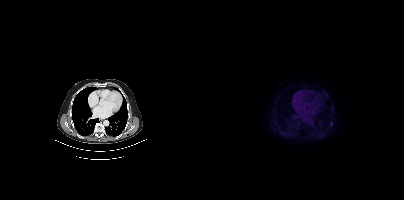
Two-panel axial: CT | PSMA PET, 18F-PSMA tracer. Slice 268 of 405.
Coordinates are pixels of the whole 404×200 image, on the PET (right) panel. PSMA-avid tumor lesion bounding boxes:
| # | x0 | y0 | x1 | y1 |
|---|---|---|---|---|
| 1 | 330 | 121 | 332 | 125 |